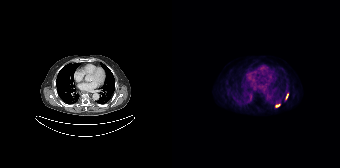
modality: PSMA PET/CT | tracer: 18F | view: axial | PET matrix: 168×168
Coordinates are pixels of the whole 340×168 image, on the PET (right) panel. PSMA-avid tumor lesion bounding boxes (x0, y0)-(x1, y1): (275, 104)-(280, 107) | (285, 93)-(288, 99).